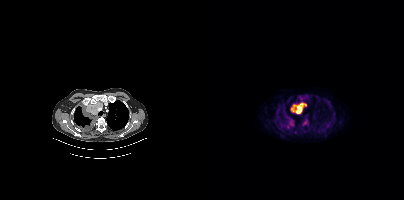
{"image_size":[404,200],"boxes_on":"pet_panel","coord_format":"x0,y0,x1,y1","lesion_bboxes":[[291,102,306,113],[287,120,294,127],[302,120,308,125],[285,113,289,118]],"modality":"PSMA PET/CT","view":"axial","tracer":"18F-PSMA"}